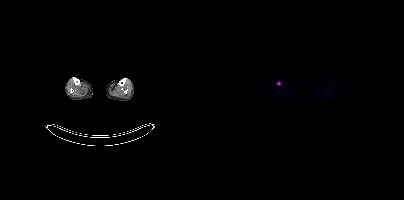
{"modality":"PSMA PET/CT","view":"axial","tracer":"18F","image_size":[404,200],"boxes_on":"pet_panel","coord_format":"x0,y0,x1,y1","lesion_bboxes":[],"small_foci_centers":[[278,83]]}